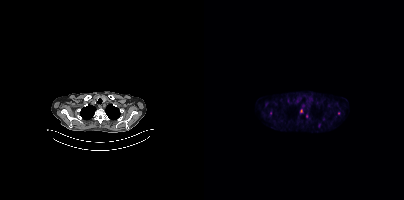
{"image_size":[404,200],"boxes_on":"pet_panel","coord_format":"x0,y0,x1,y1","partial":true,"lesion_bboxes":[],"small_foci_centers":[[301,110],[319,125],[324,118],[338,113],[306,116]],"modality":"PSMA PET/CT","view":"axial","tracer":"[18F]PSMA-1007"}